Paired axial CT (left) and PSMA PET (right), 18F tracer. Slice 31 of 429. PET matrix 200×200, 4.1 mm in-plane voxel size.
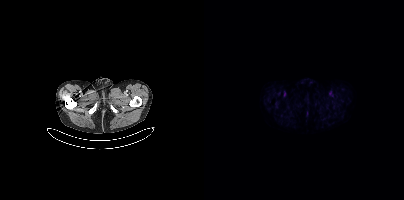
Negative for PSMA-avid disease on this slice.